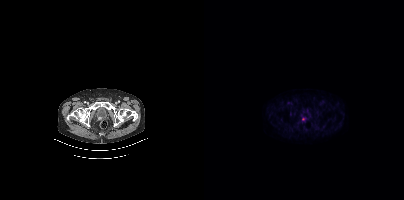
- Two-panel axial: CT | PSMA PET, [18F]PSMA-1007 tracer
- acquired on Siemens Biograph mCT Flow 20
- PET matrix 200×200, 4.1 mm in-plane voxel size
Findings: Only PSMA-avid lesion pieces thinner than 2 PET voxels on this slice (not listed).